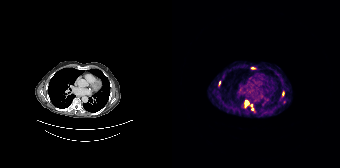
{"modality":"PSMA PET/CT","view":"axial","tracer":"68Ga","image_size":[340,168],"boxes_on":"pet_panel","coord_format":"x0,y0,x1,y1","lesion_bboxes":[[245,100,248,107]],"small_foci_centers":[[252,109],[219,82],[251,105],[282,93],[253,67]]}